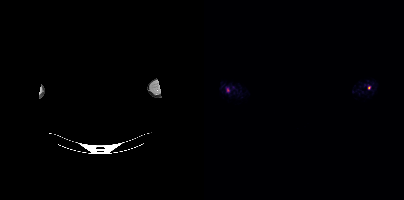
Face de-identified by blanking a block of the head.
Coordinates are pixels of the whole 404×200 image, on the PET (right) panel. Small PSMA-avid foci (2 to 4 PET voxels across) near (center x, center y): (228, 89) / (369, 87).